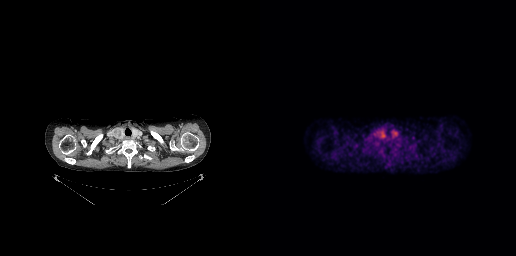
Findings: This slice has no annotated PSMA-avid lesion.
Technique: Two-panel axial: CT | PSMA PET, 18F tracer. slice 226 of 263. PET matrix 256×256, 2.7 mm in-plane voxel size.